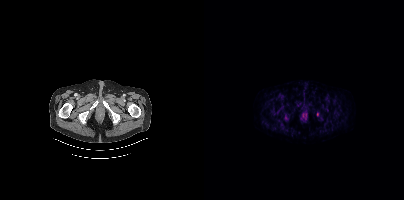
Only PSMA-avid lesion pieces thinner than 2 PET voxels on this slice (not listed).